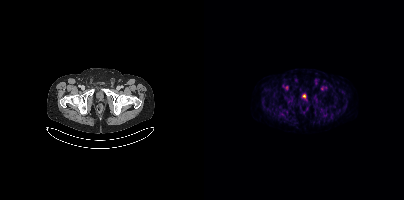
Paired axial CT (left) and PSMA PET (right), [18F]PSMA-1007 tracer. Negative for PSMA-avid disease on this slice.